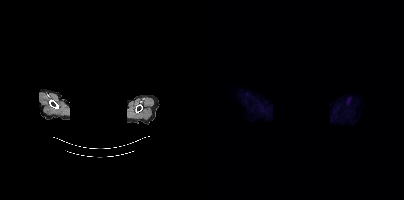
No PSMA-avid tumor lesions on this slice. Two-panel axial: CT | PSMA PET, 18F tracer. Acquired on Siemens Biograph mCT Flow 20. A rectangle over the head was blacked out to remove identifiable facial features.